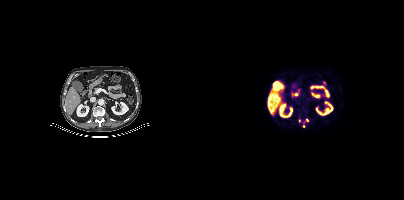
modality: PSMA PET/CT | tracer: 18F-PSMA | view: axial
Coordinates are pixels of the whole 404×200 image, on the PET (right) panel. Small PSMA-avid foci (2 to 4 PET voxels across) near (center x, center y): (307, 120) | (303, 126) | (299, 120).